Technique: Two-panel axial: CT | PSMA PET, 18F tracer.
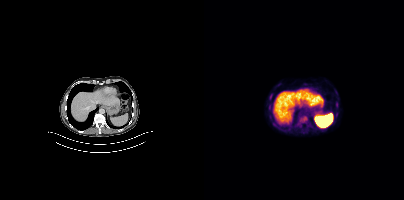
Findings: Coordinates are pixels of the whole 404×200 image, on the PET (right) panel. PSMA-avid tumor lesion bounding box (x0, y0)-(x1, y1): (301, 116)-(307, 121).